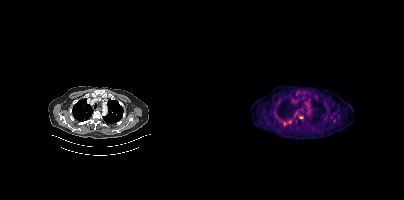
modality: PSMA PET/CT | tracer: 18F-PSMA | view: axial
Coordinates are pixels of the whole 404×200 image, on the PET (right) panel. Small PSMA-avid foci (2 to 4 PET voxels across) near (center x, center y): (300, 117), (289, 121), (284, 122).